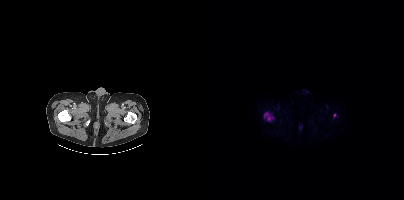
{"image_size":[404,200],"boxes_on":"pet_panel","coord_format":"x0,y0,x1,y1","lesion_bboxes":[[264,113,273,120]],"small_foci_centers":[[335,114]],"modality":"PSMA PET/CT","view":"axial","tracer":"18F"}